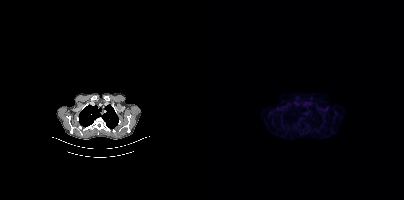
Left: CT. Right: PSMA PET, same axial level, 18F-PSMA tracer. Acquired on Siemens Biograph mCT Flow 20. Slice position z = -1036 mm. PET matrix 200×200, 4.1 mm in-plane voxel size. No tumor lesions annotated on this slice.